Technique: Two-panel axial: CT | PSMA PET, 18F-PSMA tracer. acquired on Siemens Biograph mCT Flow 20. slice position z = -514 mm.
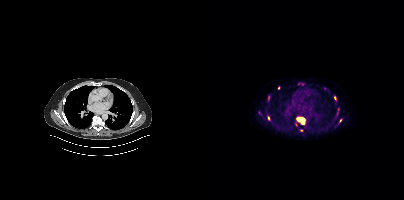
Findings: Coordinates are pixels of the whole 404×200 image, on the PET (right) panel. (showing 5 of 6 foci) PSMA-avid tumor lesion bounding box (x0,y0,x1,y1): [296,117,305,124]. Small PSMA-avid foci (2 to 4 PET voxels across) near (center x, center y): (334, 98); (268, 118); (301, 130); (340, 120).